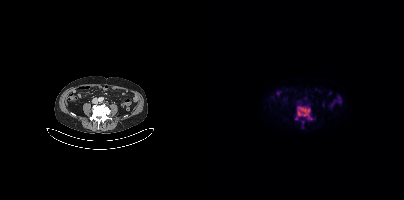
Findings: Coordinates are pixels of the whole 404×200 image, on the PET (right) panel. PSMA-avid tumor lesion bounding box (x0, y0)-(x1, y1): (295, 106)-(312, 119). Small PSMA-avid focus (2 to 4 PET voxels across) near (center x, center y): (302, 121).
Technique: Paired axial CT (left) and PSMA PET (right), [18F]PSMA-1007 tracer. acquired on Siemens Biograph mCT Flow 20. slice position z = -68 mm.